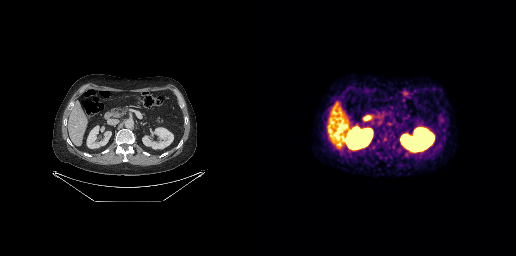
{"modality":"PSMA PET/CT","view":"axial","tracer":"68Ga-PSMA","image_size":[516,256],"boxes_on":"pet_panel","coord_format":"x0,y0,x1,y1","psma_avid_lesions":false}